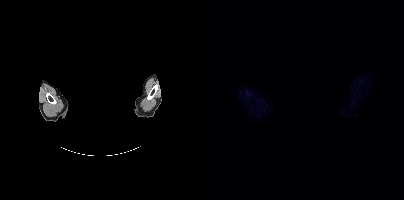
{"modality":"PSMA PET/CT","view":"axial","tracer":"18F","image_size":[404,200],"boxes_on":"pet_panel","coord_format":"x0,y0,x1,y1","de-identification":"head region blanked (face removed)","psma_avid_lesions":false}